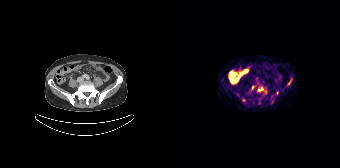
Findings: Coordinates are pixels of the whole 340×168 image, on the PET (right) panel. (showing 4 of 5 foci) PSMA-avid tumor lesion bounding boxes (x1, y1, x2, y2): x1=258 y1=87 x2=262 y2=91 / x1=288 y1=78 x2=292 y2=84. Small PSMA-avid foci (2 to 4 PET voxels across) near (center x, center y): (243, 100) / (252, 87).
Technique: Left: CT. Right: PSMA PET, same axial level, 68Ga tracer. acquired on Siemens Biograph 64-4R TruePoint.